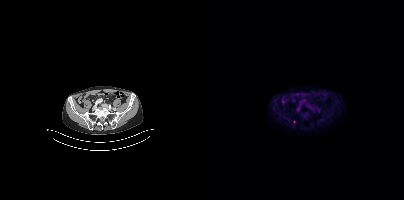
Coordinates are pixels of the whole 404×200 image, on the PET (right) panel. Small PSMA-avid focus (2 to 4 PET voxels across) near (center x, center y): (294, 121). Paired axial CT (left) and PSMA PET (right), 18F-PSMA tracer. Slice position z = -845 mm.